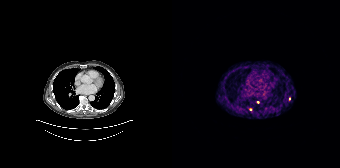
{"modality":"PSMA PET/CT","view":"axial","tracer":"68Ga","image_size":[340,168],"boxes_on":"pet_panel","coord_format":"x0,y0,x1,y1","partial":true,"lesion_bboxes":[],"small_foci_centers":[[289,99]]}